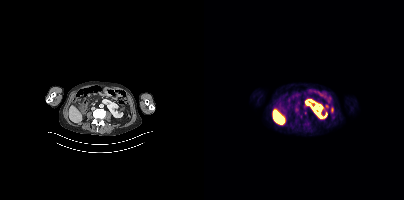
Coordinates are pixels of the whole 404×200 image, on the PET (right) panel. Small PSMA-avid focus (2 to 4 PET voxels across) near (center x, center y): (332, 109). Two-panel axial: CT | PSMA PET, [18F]PSMA-1007 tracer. Acquired on Siemens Biograph mCT Flow 20. Slice position z = -755 mm. PET matrix 200×200, 4.1 mm in-plane voxel size.